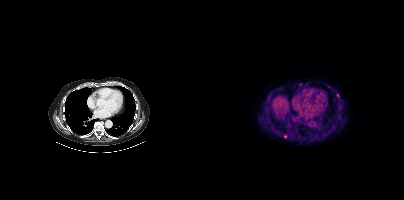
Findings: Coordinates are pixels of the whole 404×200 image, on the PET (right) panel. Small PSMA-avid foci (2 to 4 PET voxels across) near (center x, center y): (268, 97); (337, 95); (285, 136).
- Paired axial CT (left) and PSMA PET (right), 18F tracer
- slice 262 of 403
- PET matrix 200×200, 4.1 mm in-plane voxel size